Technique: Two-panel axial: CT | PSMA PET, [68Ga]Ga-PSMA-11 tracer. acquired on Siemens Biograph mCT Flow 20. slice position z = -1379 mm.
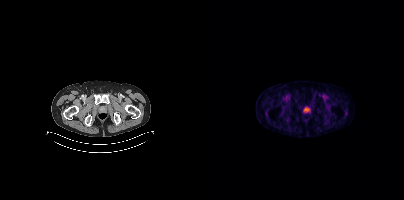
Findings: Coordinates are pixels of the whole 404×200 image, on the PET (right) panel. Small PSMA-avid focus (2 to 4 PET voxels across) near (center x, center y): (307, 109).